Left: CT. Right: PSMA PET, same axial level, 18F tracer. Acquired on Siemens Biograph mCT Flow 20. Slice 226 of 403.
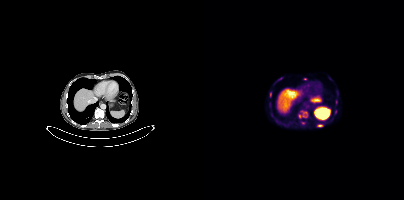
Coordinates are pixels of the whole 404×200 image, on the PET (right) panel. (showing 4 of 6 foci) PSMA-avid tumor lesion bounding boxes (x1, y1, x2, y2): x1=299 y1=110 x2=307 y2=118; x1=317 y1=124 x2=322 y2=126. Small PSMA-avid foci (2 to 4 PET voxels across) near (center x, center y): (270, 94); (303, 122).